- Left: CT. Right: PSMA PET, same axial level, [18F]PSMA-1007 tracer
- slice 238 of 442
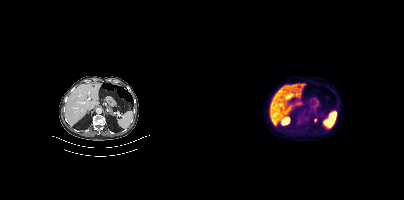
Findings: No tumor lesions annotated on this slice.